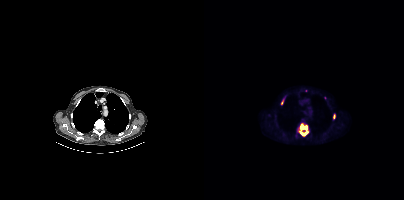
Coordinates are pixels of the whole 404×200 image, on the PET (right) panel. (showing 3 of 4 foci) PSMA-avid tumor lesion bounding boxes (x0, y0)-(x1, y1): (299, 123)-(308, 136) / (281, 99)-(283, 103). Small PSMA-avid focus (2 to 4 PET voxels across) near (center x, center y): (333, 116). Left: CT. Right: PSMA PET, same axial level, [18F]PSMA-1007 tracer. Slice position z = 89 mm. PET matrix 200×200, 4.1 mm in-plane voxel size.